- Two-panel axial: CT | PSMA PET, 68Ga tracer
- acquired on Siemens Biograph mCT Flow 20
- slice 187 of 373
- PET matrix 200×200, 4.1 mm in-plane voxel size
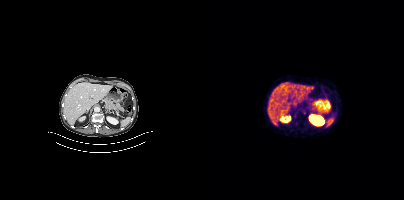
Findings: Only PSMA-avid lesion pieces thinner than 2 PET voxels on this slice (not listed).